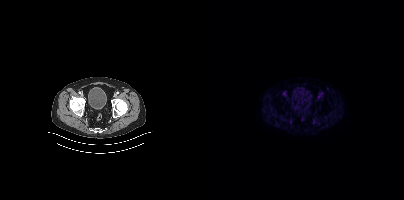
This slice has no annotated PSMA-avid lesion.